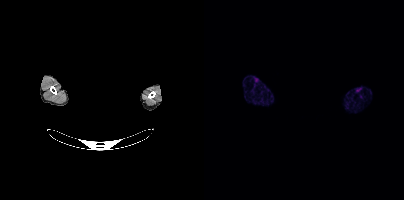
This slice has no annotated PSMA-avid lesion.
modality: PSMA PET/CT | tracer: 68Ga | view: axial | de-identification: head region blanked (face removed)